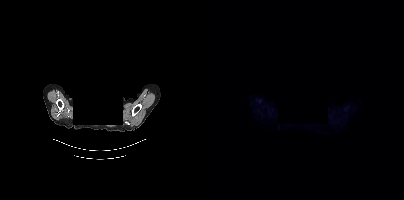
An anonymization step blacked out a rectangle over the head in this scan.
Negative for PSMA-avid disease on this slice.